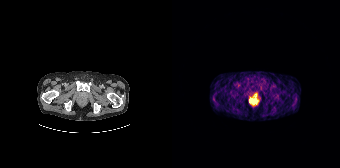
Paired axial CT (left) and PSMA PET (right), 68Ga tracer. PET matrix 168×168, 4.1 mm in-plane voxel size.
Coordinates are pixels of the whole 340×168 image, on the PET (right) panel. PSMA-avid tumor lesion bounding boxes:
| # | x0 | y0 | x1 | y1 |
|---|---|---|---|---|
| 1 | 252 | 97 | 256 | 102 |
Small PSMA-avid focus (2 to 4 PET voxels across) near (center x, center y): (249, 100).